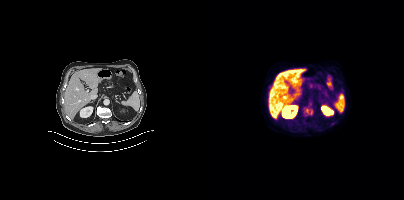
Findings: Coordinates are pixels of the whole 404×200 image, on the PET (right) panel. PSMA-avid tumor lesion bounding boxes (x1, y1, x2, y2): x1=306 y1=109 x2=308 y2=113; x1=311 y1=110 x2=312 y2=114. Small PSMA-avid focus (2 to 4 PET voxels across) near (center x, center y): (332, 123).
- Left: CT. Right: PSMA PET, same axial level, 18F-PSMA tracer
- PET matrix 200×200, 4.1 mm in-plane voxel size